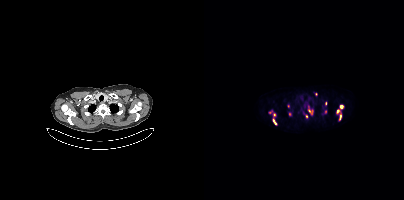
Coordinates are pixels of the whole 404×200 image, on the PET (right) panel. (showing 10 of 14 foci) PSMA-avid tumor lesion bounding boxes (x1, y1, x2, y2): x1=308 y1=110 x2=312 y2=114; x1=339 y1=114 x2=341 y2=120; x1=289 y1=112 x2=291 y2=116; x1=273 y1=119 x2=276 y2=124. Small PSMA-avid foci (2 to 4 PET voxels across) near (center x, center y): (274, 114); (341, 106); (306, 116); (337, 111); (325, 112); (325, 103).